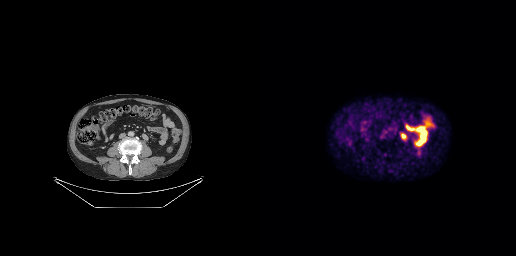
This slice has no annotated PSMA-avid lesion.